modality: PSMA PET/CT | tracer: 18F-PSMA | view: axial
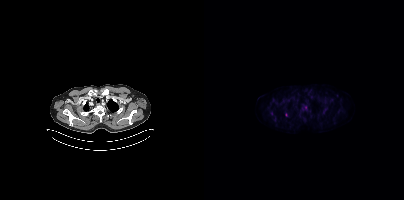
Coordinates are pixels of the whole 404×200 image, on the PET (right) panel. (showing 3 of 4 foci) Small PSMA-avid foci (2 to 4 PET voxels across) near (center x, center y): (286, 114); (305, 107); (323, 111).